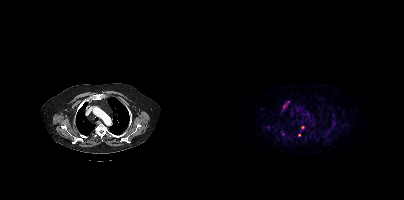
Coordinates are pixels of the whole 404×200 image, on the PET (right) panel. PSMA-avid tumor lesion bounding boxes (partial; 1 more focus not listed):
| # | x0 | y0 | x1 | y1 |
|---|---|---|---|---|
| 1 | 282 | 101 | 289 | 110 |
| 2 | 301 | 125 | 304 | 129 |
Small PSMA-avid focus (2 to 4 PET voxels across) near (center x, center y): (299, 134).
Left: CT. Right: PSMA PET, same axial level, 68Ga-PSMA tracer. Slice position z = 803 mm. PET matrix 200×200, 4.1 mm in-plane voxel size.